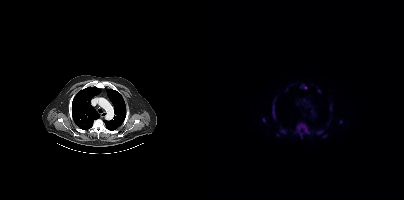
Coordinates are pixels of the whole 404×200 image, on the PET (right) panel. (showing 9 of 12 foci) PSMA-avid tumor lesion bounding boxes (x0,y0,x1,y1): [296,123,308,138] [273,105,275,118] [281,130,285,133] [317,131,322,133]. Small PSMA-avid foci (2 to 4 PET voxels across) near (center x, center y): (264, 119) (305, 87) (330, 108) (340, 121) (318, 90).